Technique: Two-panel axial: CT | PSMA PET, [18F]PSMA-1007 tracer. PET matrix 200×200, 4.1 mm in-plane voxel size.
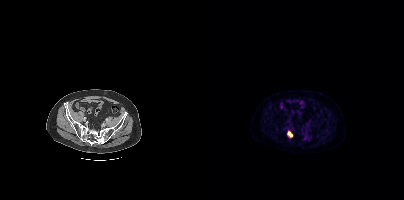
Findings: Coordinates are pixels of the whole 404×200 image, on the PET (right) panel. PSMA-avid tumor lesion bounding box (x0,y0,x1,y1): [289,132,292,136].